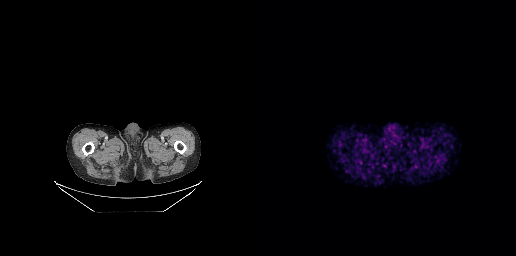
This slice has no annotated PSMA-avid lesion.